- Left: CT. Right: PSMA PET, same axial level, [18F]PSMA-1007 tracer
- PET matrix 256×256, 2.7 mm in-plane voxel size
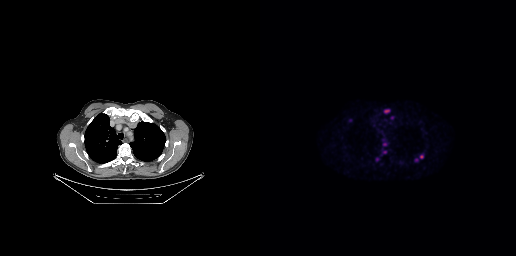
Findings: Coordinates are pixels of the whole 516×256 image, on the PET (right) panel. (showing 2 of 4 foci) PSMA-avid tumor lesion bounding box (x0,y0,x1,y1): [384,110,389,112]. Small PSMA-avid focus (2 to 4 PET voxels across) near (center x, center y): (421, 156).